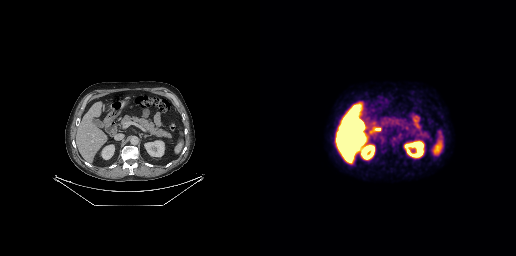
Coordinates are pixels of the whole 516×256 image, on the PET (right) panel. PSMA-avid tumor lesion bounding box (x0,y0,x1,y1): [397,133,402,139].